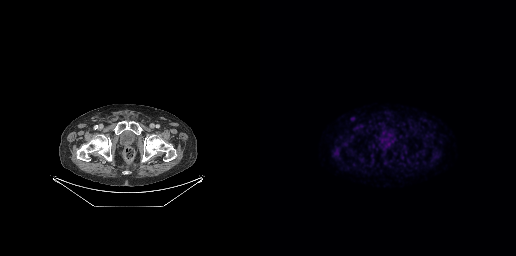
{"modality":"PSMA PET/CT","view":"axial","tracer":"18F-PSMA","image_size":[516,256],"boxes_on":"pet_panel","coord_format":"x0,y0,x1,y1","psma_avid_lesions":false}